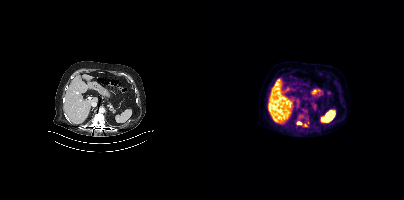
modality: PSMA PET/CT | tracer: 18F | view: axial | PET matrix: 200×200
Coordinates are pixels of the whole 404×200 image, on the PET (right) panel. PSMA-avid tumor lesion bounding box (x1, y1, x2, y2): x1=297 y1=122 x2=302 y2=125. Small PSMA-avid focus (2 to 4 PET voxels across) near (center x, center y): (305, 125).